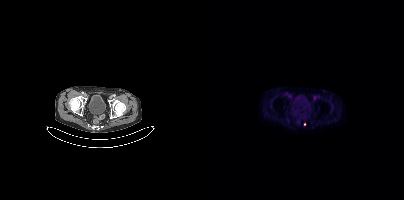
- Left: CT. Right: PSMA PET, same axial level, 18F-PSMA tracer
- slice 72 of 397
- PET matrix 200×200, 4.1 mm in-plane voxel size
Findings: Coordinates are pixels of the whole 404×200 image, on the PET (right) panel. Small PSMA-avid focus (2 to 4 PET voxels across) near (center x, center y): (304, 124).